Two-panel axial: CT | PSMA PET, 68Ga-PSMA tracer. Acquired on Siemens Biograph 64-4R TruePoint.
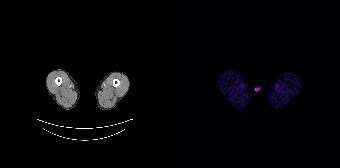
No PSMA-avid tumor lesions on this slice.